Left: CT. Right: PSMA PET, same axial level, [18F]PSMA-1007 tracer.
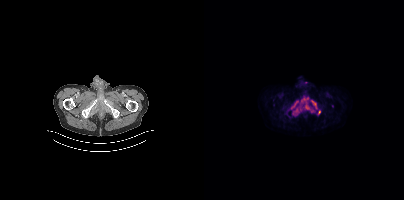
Coordinates are pixels of the whole 404×200 image, on the PET (right) panel. PSMA-avid tumor lesion bounding boxes (x0, y0)-(x1, y1): (293, 96)-(314, 115) / (310, 100)-(317, 109) / (291, 100)-(298, 109) / (318, 110)-(320, 114). Small PSMA-avid focus (2 to 4 PET voxels across) near (center x, center y): (306, 82).